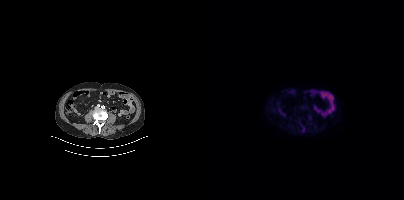
modality: PSMA PET/CT | tracer: [18F]PSMA-1007 | view: axial
No PSMA-avid tumor lesions on this slice.